Paired axial CT (left) and PSMA PET (right), [68Ga]Ga-PSMA-11 tracer. Acquired on Siemens Biograph 64-4R TruePoint.
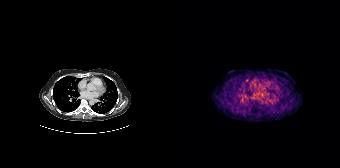
Only PSMA-avid lesion pieces thinner than 2 PET voxels on this slice (not listed).